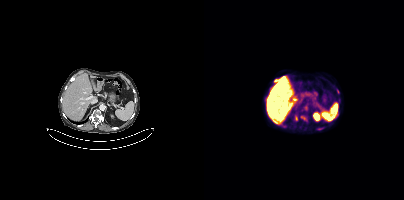
Coordinates are pixels of the whole 404×200 image, on the PET (right) panel. (showing 3 of 4 foci) PSMA-avid tumor lesion bounding boxes (x1, y1, x2, y2): x1=301 y1=116 x2=306 y2=120 | x1=295 y1=115 x2=297 y2=120. Small PSMA-avid focus (2 to 4 PET voxels across) near (center x, center y): (275, 80).
modality: PSMA PET/CT | tracer: 18F-PSMA | view: axial | PET matrix: 200×200